- Left: CT. Right: PSMA PET, same axial level, [18F]PSMA-1007 tracer
- acquired on Siemens Biograph mCT Flow 20
- slice position z = -648 mm
- PET matrix 200×200, 4.1 mm in-plane voxel size
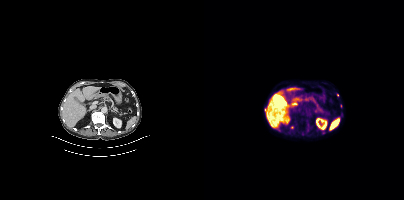
Findings: Coordinates are pixels of the whole 404×200 image, on the PET (right) panel. (showing 3 of 4 foci) Small PSMA-avid foci (2 to 4 PET voxels across) near (center x, center y): (265, 110) | (337, 94) | (292, 127).